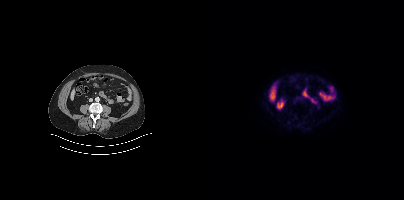
Two-panel axial: CT | PSMA PET, 18F-PSMA tracer. Negative for PSMA-avid disease on this slice.